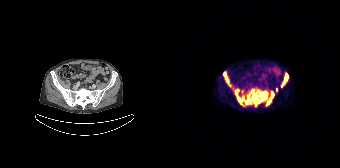
Findings: Coordinates are pixels of the whole 340×168 image, on the PET (right) panel. (showing 8 of 9 foci) PSMA-avid tumor lesion bounding boxes (x0,y0,x1,y1): [251,89,267,105], [235,89,244,104], [266,91,273,105], [245,94,251,104], [223,73,228,83], [283,74,288,83]. Small PSMA-avid foci (2 to 4 PET voxels across) near (center x, center y): (276, 89), (229, 85).
- Paired axial CT (left) and PSMA PET (right), [68Ga]Ga-PSMA-11 tracer
- slice 65 of 195